The face region was removed for patient privacy by blanking a rectangle over the head.
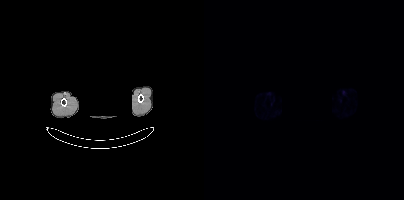
No PSMA-avid tumor lesions on this slice.